deidentification: privacy mask over head | modality: PSMA PET/CT | tracer: 18F-PSMA | view: axial
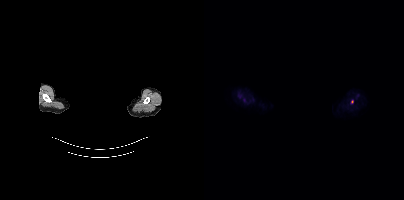
Coordinates are pixels of the whole 404×200 image, on the PET (right) panel. Small PSMA-avid focus (2 to 4 PET voxels across) near (center x, center y): (352, 101).